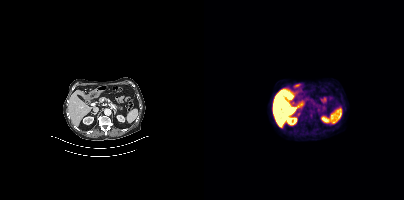
No PSMA-avid tumor lesions on this slice. Paired axial CT (left) and PSMA PET (right), [18F]PSMA-1007 tracer. Acquired on Siemens Biograph mCT Flow 20. Slice 202 of 401.